Technique: Left: CT. Right: PSMA PET, same axial level, 18F tracer. PET matrix 200×200, 4.1 mm in-plane voxel size.
Note: Face de-identified by blanking a block of the head.
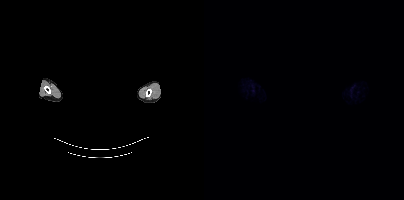
Findings: No PSMA-avid tumor lesions on this slice.